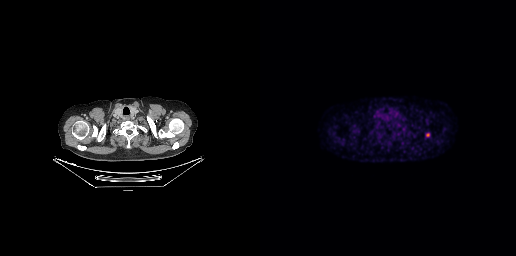
{"image_size":[516,256],"boxes_on":"pet_panel","coord_format":"x0,y0,x1,y1","lesion_bboxes":[],"small_foci_centers":[[427,134]],"modality":"PSMA PET/CT","view":"axial","tracer":"18F"}